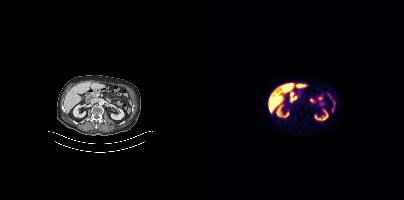
Findings: No tumor lesions annotated on this slice.
- Paired axial CT (left) and PSMA PET (right), [18F]PSMA-1007 tracer
- slice 171 of 383
- PET matrix 200×200, 4.1 mm in-plane voxel size